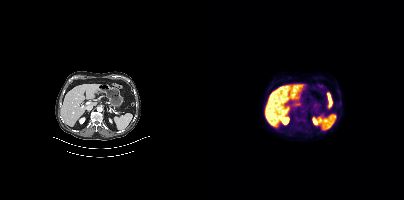
Findings: Only PSMA-avid lesion pieces thinner than 2 PET voxels on this slice (not listed).
Technique: Paired axial CT (left) and PSMA PET (right), 18F-PSMA tracer. slice 218 of 409. PET matrix 200×200, 4.1 mm in-plane voxel size.